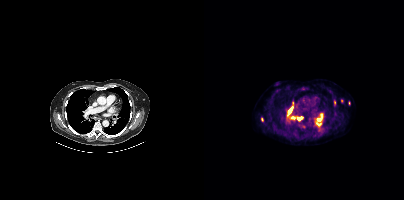
Two-panel axial: CT | PSMA PET, 18F-PSMA tracer. Acquired on Siemens Biograph mCT Flow 20. Coordinates are pixels of the whole 404×200 image, on the PET (right) panel. (showing 10 of 12 foci) PSMA-avid tumor lesion bounding boxes (x0, y0)-(x1, y1): (287, 101)-(294, 116); (317, 113)-(323, 120); (297, 117)-(302, 119). Small PSMA-avid foci (2 to 4 PET voxels across) near (center x, center y): (319, 124); (292, 117); (262, 119); (304, 126); (334, 101); (341, 100); (287, 118).